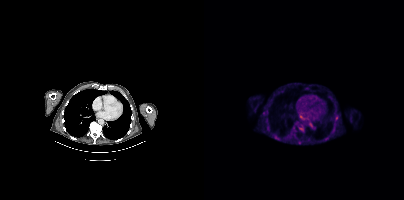
Findings: Coordinates are pixels of the whole 404×200 image, on the PET (right) panel. PSMA-avid tumor lesion bounding boxes (x0, y0)-(x1, y1): (299, 126)-(303, 131) / (335, 116)-(337, 120). Small PSMA-avid focus (2 to 4 PET voxels across) near (center x, center y): (299, 142).
Technique: Paired axial CT (left) and PSMA PET (right), 18F-PSMA tracer. slice position z = -1072 mm.